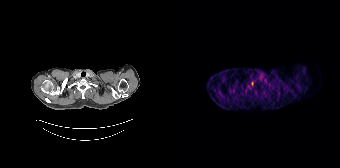
Technique: Left: CT. Right: PSMA PET, same axial level, 68Ga tracer. acquired on Siemens Biograph 64-4R TruePoint.
Findings: Coordinates are pixels of the whole 340×168 image, on the PET (right) panel. Small PSMA-avid focus (2 to 4 PET voxels across) near (center x, center y): (252, 83).